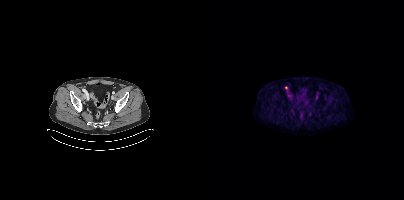
- Paired axial CT (left) and PSMA PET (right), 18F tracer
- slice 113 of 454
Findings: Coordinates are pixels of the whole 404×200 image, on the PET (right) panel. Small PSMA-avid focus (2 to 4 PET voxels across) near (center x, center y): (286, 87).